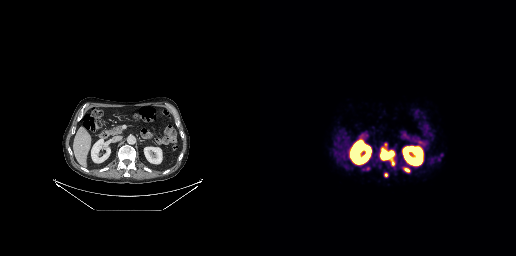
- Two-panel axial: CT | PSMA PET, [68Ga]Ga-PSMA-11 tracer
- PET matrix 256×256, 2.7 mm in-plane voxel size
Findings: Coordinates are pixels of the whole 516×256 image, on the PET (right) panel. (showing 4 of 5 foci) PSMA-avid tumor lesion bounding boxes (x1, y1, x2, y2): x1=381 y1=150 x2=394 y2=164 / x1=403 y1=168 x2=409 y2=172 / x1=382 y1=143 x2=387 y2=148 / x1=384 y1=173 x2=387 y2=177.